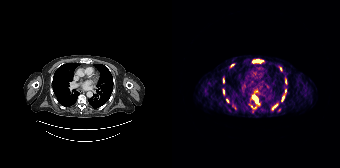
{"modality":"PSMA PET/CT","view":"axial","tracer":"[68Ga]Ga-PSMA-11","image_size":[340,168],"boxes_on":"pet_panel","coord_format":"x0,y0,x1,y1","partial":true,"lesion_bboxes":[[249,96,259,109],[253,59,262,62],[281,96,284,101],[285,79,286,83],[223,90,224,94],[273,104,277,108]],"small_foci_centers":[[232,65],[280,68],[223,79],[255,92],[285,91],[227,101]]}